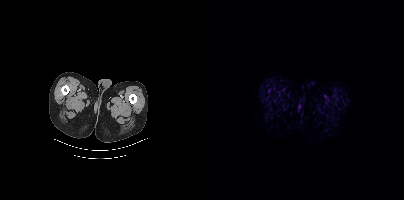
Findings: This slice has no annotated PSMA-avid lesion.
Technique: Paired axial CT (left) and PSMA PET (right), [18F]PSMA-1007 tracer. slice position z = -980 mm.